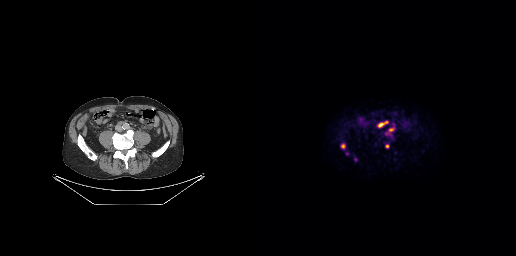
{"image_size":[516,256],"boxes_on":"pet_panel","coord_format":"x0,y0,x1,y1","partial":true,"lesion_bboxes":[[377,120,388,128],[385,127,394,135],[341,144,345,148],[385,144,389,148]],"small_foci_centers":[[393,124]],"modality":"PSMA PET/CT","view":"axial","tracer":"18F-PSMA"}